- Two-panel axial: CT | PSMA PET, [18F]PSMA-1007 tracer
- slice position z = -422 mm
- PET matrix 200×200, 4.1 mm in-plane voxel size
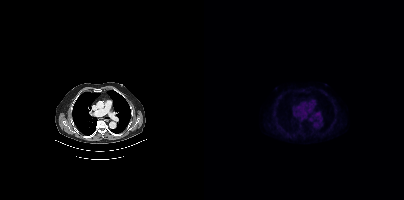
Findings: Coordinates are pixels of the whole 404×200 image, on the PET (right) panel. Small PSMA-avid focus (2 to 4 PET voxels across) near (center x, center y): (309, 119).